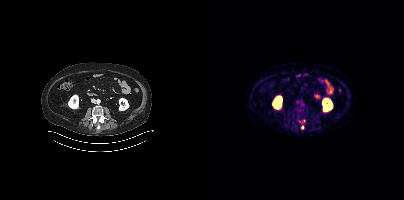
{"image_size":[404,200],"boxes_on":"pet_panel","coord_format":"x0,y0,x1,y1","partial":true,"lesion_bboxes":[],"modality":"PSMA PET/CT","view":"axial","tracer":"18F-PSMA"}